modality: PSMA PET/CT | tracer: [18F]PSMA-1007 | view: axial
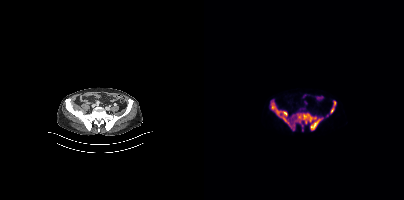
Coordinates are pixels of the whole 404×200 image, on the PET (right) panel. (showing 3 of 6 foci) PSMA-avid tumor lesion bounding boxes (x0,y0,x1,y1): [271,100,322,130]; [330,101,335,113]. Small PSMA-avid focus (2 to 4 PET voxels across) near (center x, center y): (302, 125).